Technique: Paired axial CT (left) and PSMA PET (right), 18F-PSMA tracer. acquired on Siemens Biograph mCT Flow 20. slice 258 of 411.
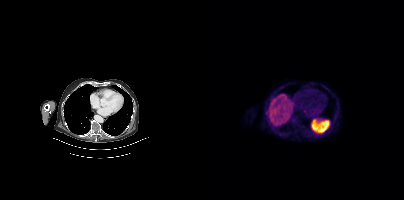
Findings: No tumor lesions annotated on this slice.